Left: CT. Right: PSMA PET, same axial level, [18F]PSMA-1007 tracer. PET matrix 200×200, 4.1 mm in-plane voxel size.
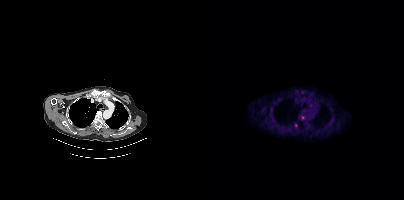
Coordinates are pixels of the whole 404×200 image, on the PET (right) panel. (showing 1 of 2 foci) Small PSMA-avid focus (2 to 4 PET voxels across) near (center x, center y): (302, 117).